Left: CT. Right: PSMA PET, same axial level, 18F-PSMA tracer.
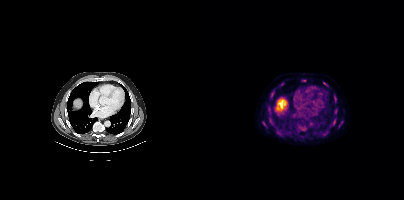
Coordinates are pixels of the whole 404×200 image, on the PET (right) panel. (showing 6 of 9 foci) PSMA-avid tumor lesion bounding boxes (x0,y0,x1,y1): [270,94,272,99], [340,121,343,125], [302,79,306,81]. Small PSMA-avid foci (2 to 4 PET voxels across) near (center x, center y): (333, 123), (265, 125), (327, 85).